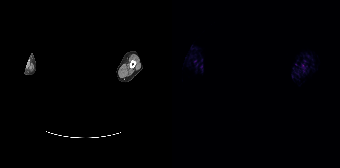
An anonymization step blacked out a rectangle over the head in this scan.
Negative for PSMA-avid disease on this slice.